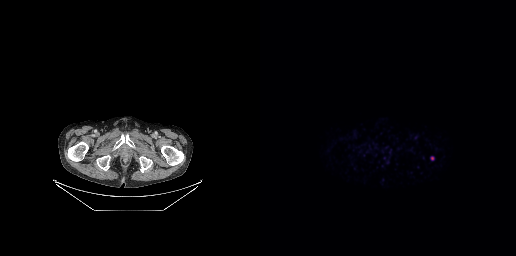
{"modality":"PSMA PET/CT","view":"axial","tracer":"[68Ga]Ga-PSMA-11","image_size":[516,256],"boxes_on":"pet_panel","coord_format":"x0,y0,x1,y1","lesion_bboxes":[[431,156,433,160]]}